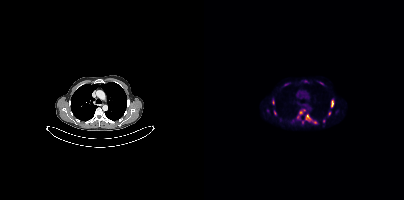
Coordinates are pixels of the whole 404×200 image, on the PET (right) panel. (showing 11 of 12 foci) PSMA-avid tumor lesion bounding boxes (x0, y0)-(x1, y1): (305, 114)-(316, 123) | (297, 109)-(305, 118) | (331, 99)-(334, 107) | (272, 99)-(274, 104) | (284, 83)-(289, 85) | (328, 111)-(330, 115) | (274, 110)-(276, 114) | (319, 82)-(323, 84). Small PSMA-avid foci (2 to 4 PET voxels across) near (center x, center y): (323, 121) | (302, 122) | (267, 110).